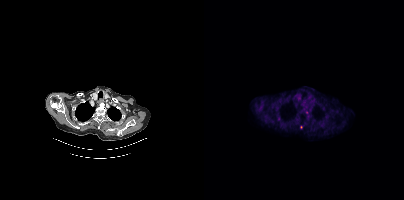
Coordinates are pixels of the whole 404×200 image, on the PET (right) panel. Small PSMA-avid foci (2 to 4 PET voxels across) near (center x, center y): (279, 117), (301, 127). Left: CT. Right: PSMA PET, same axial level, [18F]PSMA-1007 tracer. Slice position z = 266 mm. PET matrix 200×200, 4.1 mm in-plane voxel size.